Paired axial CT (left) and PSMA PET (right), [18F]PSMA-1007 tracer. PET matrix 200×200, 4.1 mm in-plane voxel size.
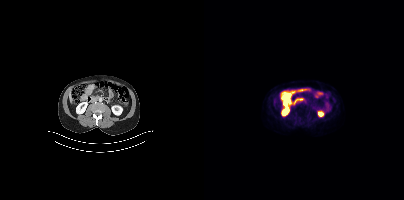
No tumor lesions annotated on this slice.